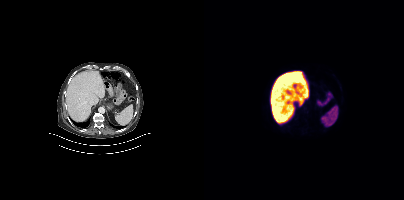
Technique: Two-panel axial: CT | PSMA PET, 18F-PSMA tracer. slice position z = -670 mm. PET matrix 200×200, 4.1 mm in-plane voxel size.
Findings: No tumor lesions annotated on this slice.